Two-panel axial: CT | PSMA PET, 18F tracer. Acquired on Siemens Biograph mCT Flow 20. Slice 245 of 429. PET matrix 200×200, 4.1 mm in-plane voxel size.
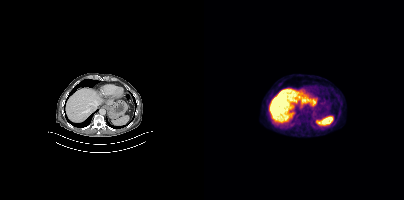
This slice has no annotated PSMA-avid lesion.